Technique: Left: CT. Right: PSMA PET, same axial level, 18F-PSMA tracer. acquired on Siemens Biograph mCT Flow 20. PET matrix 200×200, 4.1 mm in-plane voxel size.
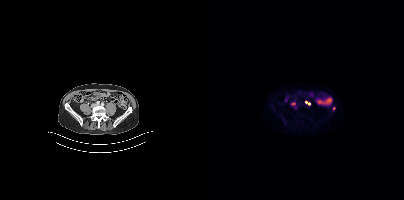
Findings: Coordinates are pixels of the whole 404×200 image, on the PET (right) panel. (showing 2 of 3 foci) PSMA-avid tumor lesion bounding box (x0, y0)-(x1, y1): (305, 101)-(310, 105). Small PSMA-avid focus (2 to 4 PET voxels across) near (center x, center y): (333, 108).